Privacy masking over the head, with the pixels inside a rectangle set to black. Left: CT. Right: PSMA PET, same axial level, 68Ga tracer. Slice position z = -784 mm.
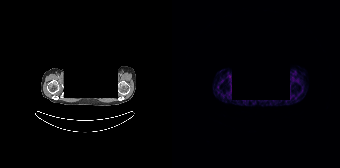
Negative for PSMA-avid disease on this slice.